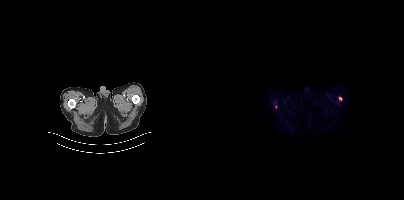
Coordinates are pixels of the whole 404×200 image, on the PET (right) panel. Small PSMA-avid foci (2 to 4 PET voxels across) near (center x, center y): (340, 98) / (275, 106).